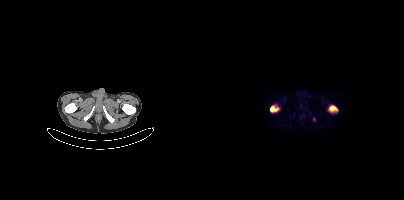
Two-panel axial: CT | PSMA PET, 68Ga tracer. Coordinates are pixels of the whole 404×200 image, on the PET (right) panel. PSMA-avid tumor lesion bounding boxes (x0, y0)-(x1, y1): (329, 106)-(337, 111); (270, 106)-(278, 111).